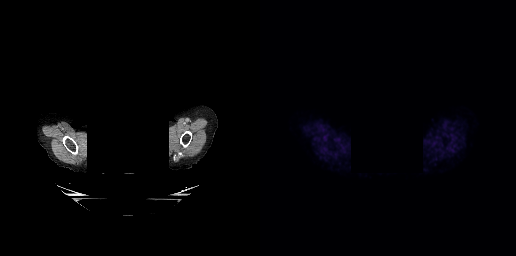
deidentification: head region blanked (face removed) | modality: PSMA PET/CT | tracer: 18F-PSMA | view: axial
Negative for PSMA-avid disease on this slice.